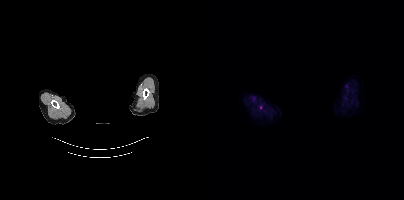
{"modality":"PSMA PET/CT","view":"axial","tracer":"18F-PSMA","image_size":[404,200],"boxes_on":"pet_panel","coord_format":"x0,y0,x1,y1","de-identification":"rectangular block over head set to black","psma_avid_lesions":false}